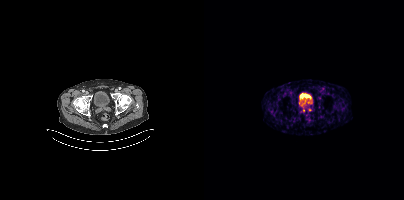
Two-panel axial: CT | PSMA PET, 68Ga-PSMA tracer. Acquired on Siemens Biograph mCT Flow 20. Coordinates are pixels of the whole 404×200 image, on the PET (right) panel. Small PSMA-avid foci (2 to 4 PET voxels across) near (center x, center y): (309, 109) / (303, 110).